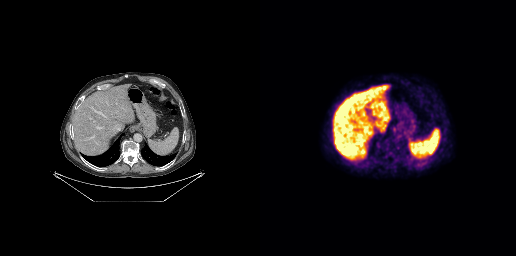
{"image_size":[516,256],"boxes_on":"pet_panel","coord_format":"x0,y0,x1,y1","psma_avid_lesions":false,"modality":"PSMA PET/CT","view":"axial","tracer":"18F-PSMA"}